deidentification: privacy mask over head | modality: PSMA PET/CT | tracer: 68Ga-PSMA | view: axial
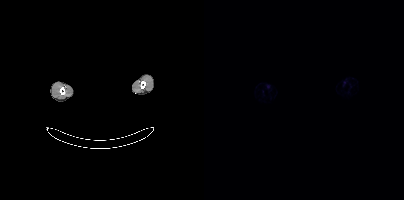
No PSMA-avid tumor lesions on this slice.